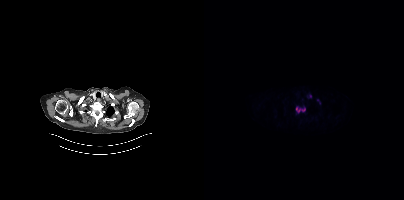
Findings: Coordinates are pixels of the whole 404×200 image, on the PET (right) panel. PSMA-avid tumor lesion bounding box (x0, y0)-(x1, y1): (299, 107)-(305, 112).
Technique: Two-panel axial: CT | PSMA PET, 18F tracer. slice 333 of 395. PET matrix 200×200, 4.1 mm in-plane voxel size.